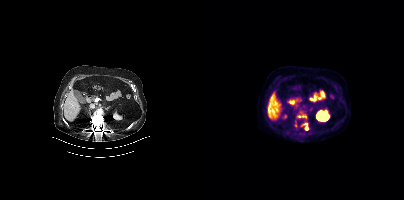
Paired axial CT (left) and PSMA PET (right), [18F]PSMA-1007 tracer. PET matrix 200×200, 4.1 mm in-plane voxel size. Coordinates are pixels of the whole 404×200 image, on the PET (right) panel. PSMA-avid tumor lesion bounding box (x0, y0)-(x1, y1): (297, 112)-(305, 118). Small PSMA-avid foci (2 to 4 PET voxels across) near (center x, center y): (306, 128) / (305, 124).